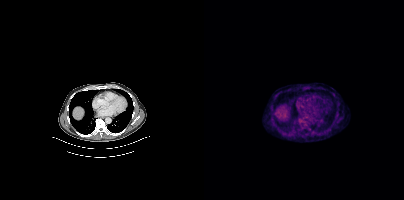
modality: PSMA PET/CT | tracer: [18F]PSMA-1007 | view: axial | PET matrix: 200×200
Coordinates are pixels of the whole 404×200 image, on the PET (right) panel. PSMA-avid tumor lesion bounding box (x0,y0,x1,y1): [300,118,305,123].